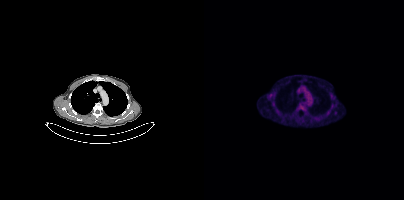
{"modality":"PSMA PET/CT","view":"axial","tracer":"18F","image_size":[404,200],"boxes_on":"pet_panel","coord_format":"x0,y0,x1,y1","psma_avid_lesions":false}